- Paired axial CT (left) and PSMA PET (right), 18F tracer
- acquired on Siemens Biograph mCT Flow 20
- slice 201 of 417
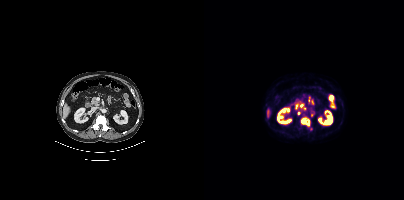
Findings: Coordinates are pixels of the whole 404×200 image, on the PET (right) panel. (showing 3 of 4 foci) PSMA-avid tumor lesion bounding box (x0, y0)-(x1, y1): (301, 118)-(309, 125). Small PSMA-avid foci (2 to 4 PET voxels across) near (center x, center y): (301, 105) | (298, 113).